- Two-panel axial: CT | PSMA PET, [18F]PSMA-1007 tracer
- slice position z = -1298 mm
- PET matrix 200×200, 4.1 mm in-plane voxel size
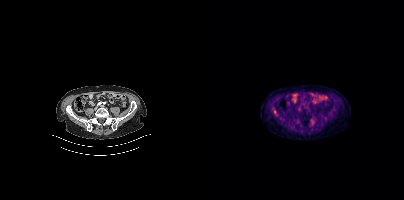
Findings: Coordinates are pixels of the whole 404×200 image, on the PET (right) panel. Small PSMA-avid focus (2 to 4 PET voxels across) near (center x, center y): (275, 111).